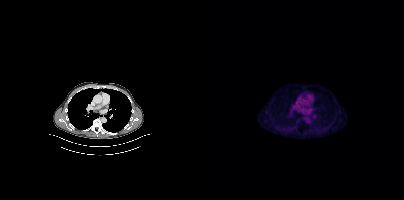
Negative for PSMA-avid disease on this slice.